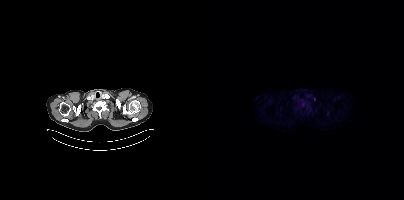
{"modality":"PSMA PET/CT","view":"axial","tracer":"[18F]PSMA-1007","image_size":[404,200],"boxes_on":"pet_panel","coord_format":"x0,y0,x1,y1","partial":true,"lesion_bboxes":[]}